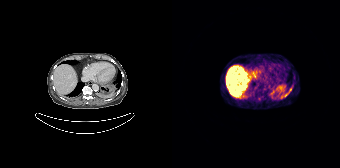
No tumor lesions annotated on this slice.